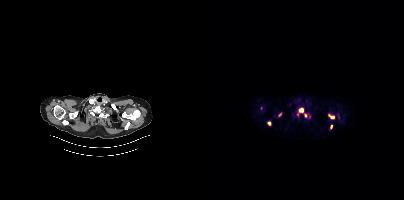
Two-panel axial: CT | PSMA PET, [18F]PSMA-1007 tracer. Slice 376 of 444. PET matrix 200×200, 4.1 mm in-plane voxel size. Coordinates are pixels of the whole 404×200 image, on the PET (right) panel. PSMA-avid tumor lesion bounding boxes (x0,y0,x1,y1): [328,114,334,119] [298,108,303,112] [267,121,270,125]. Small PSMA-avid foci (2 to 4 PET voxels across) near (center x, center y): (305, 115) (331, 126) (280, 114) (297, 114).